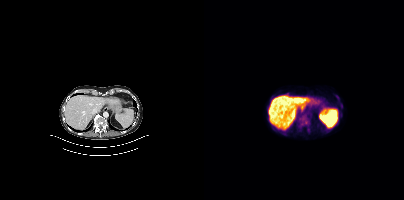
{"modality":"PSMA PET/CT","view":"axial","tracer":"18F-PSMA","image_size":[404,200],"boxes_on":"pet_panel","coord_format":"x0,y0,x1,y1","psma_avid_lesions":false}